Privacy masking over the head, with the pixels inside a rectangle set to black.
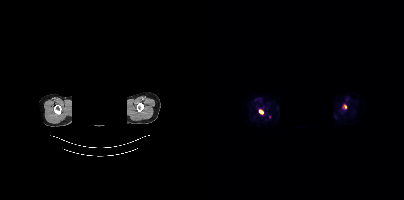
Coordinates are pixels of the whole 404×200 image, on the PET (right) panel. PSMA-avid tumor lesion bounding box (x1, y1, x2, y2): x1=259 y1=109 x2=263 y2=114. Small PSMA-avid focus (2 to 4 PET voxels across) near (center x, center y): (345, 106).